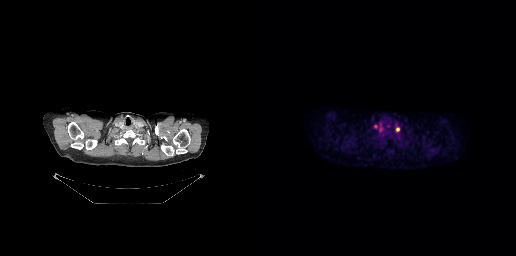
- Left: CT. Right: PSMA PET, same axial level, 18F tracer
- acquired on GE Discovery 690
Findings: Coordinates are pixels of the whole 516×256 image, on the PET (right) panel. Small PSMA-avid focus (2 to 4 PET voxels across) near (center x, center y): (397, 129).